Paired axial CT (left) and PSMA PET (right), 18F-PSMA tracer. Slice position z = -866 mm.
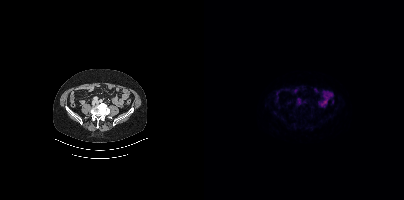
No PSMA-avid tumor lesions on this slice.